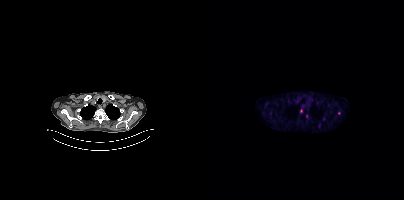
Two-panel axial: CT | PSMA PET, 18F tracer. PET matrix 200×200, 4.1 mm in-plane voxel size. Coordinates are pixels of the whole 404×200 image, on the PET (right) panel. Small PSMA-avid foci (2 to 4 PET voxels across) near (center x, center y): (301, 110) / (323, 118) / (339, 113) / (319, 125) / (306, 116).